modality: PSMA PET/CT | tracer: 18F-PSMA | view: axial | PET matrix: 168×168
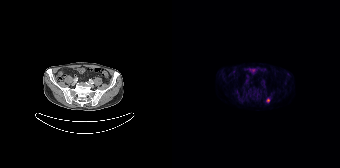
Coordinates are pixels of the whole 340×168 image, on the PET (right) panel. PSMA-avid tumor lesion bounding box (x1, y1, x2, y2): x1=266 y1=98 x2=269 y2=102.